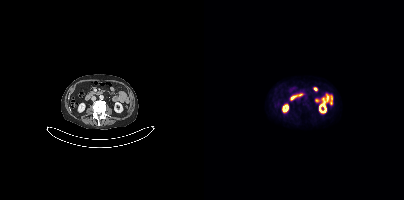
{"modality":"PSMA PET/CT","view":"axial","tracer":"18F","image_size":[404,200],"boxes_on":"pet_panel","coord_format":"x0,y0,x1,y1","psma_avid_lesions":false}